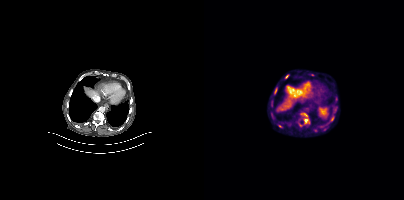
Coordinates are pixels of the whole 404×200 image, on the PET (right) panel. (showing 3 of 4 foci) PSMA-avid tumor lesion bounding boxes (x0, y0)-(x1, y1): (304, 118)-(307, 123) | (301, 113)-(306, 116). Small PSMA-avid focus (2 to 4 PET voxels across) near (center x, center y): (334, 111).